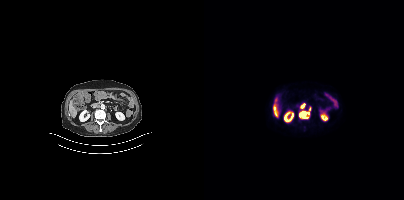
Findings: Coordinates are pixels of the whole 404×200 image, on the PET (right) panel. PSMA-avid tumor lesion bounding boxes (x0, y0)-(x1, y1): (299, 111)-(309, 118) / (300, 104)-(305, 108). Small PSMA-avid focus (2 to 4 PET voxels across) near (center x, center y): (309, 108).
Technique: Paired axial CT (left) and PSMA PET (right), 18F tracer. acquired on Siemens Biograph mCT Flow 20. slice 160 of 403. PET matrix 200×200, 4.1 mm in-plane voxel size.